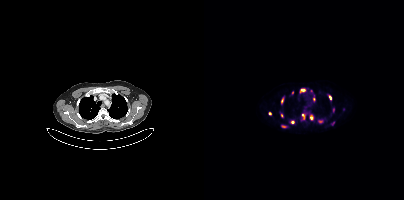
{"image_size":[404,200],"boxes_on":"pet_panel","coord_format":"x0,y0,x1,y1","partial":true,"lesion_bboxes":[[300,89,305,92],[310,115,313,119],[318,120,322,123],[282,125,286,127],[313,95,315,100],[302,114,304,118],[333,108,334,112],[281,99,283,103]],"small_foci_centers":[[330,97],[292,122],[282,115],[270,113],[292,92]],"modality":"PSMA PET/CT","view":"axial","tracer":"18F-PSMA"}